modality: PSMA PET/CT | tracer: 18F | view: axial | PET matrix: 256×256
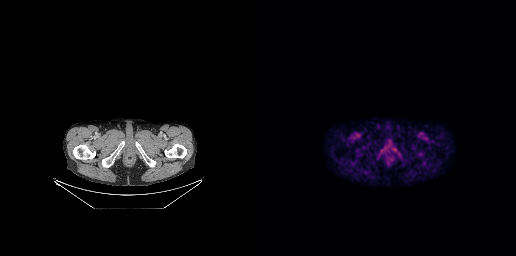
Coordinates are pixels of the whole 516×256 image, on the PET (right) panel. PSMA-avid tumor lesion bounding box (x0,y0,x1,y1): [386,155,393,163].